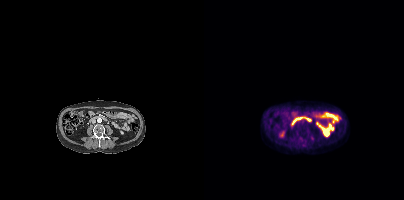
Coordinates are pixels of the whole 404×200 image, on the PET (right) panel. Small PSMA-avid focus (2 to 4 PET voxels across) near (center x, center y): (301, 138).